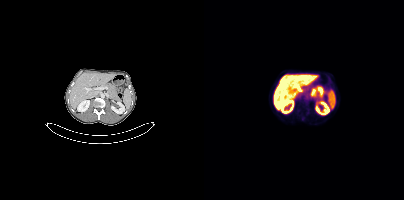
No tumor lesions annotated on this slice.